Paired axial CT (left) and PSMA PET (right), 18F tracer. PET matrix 200×200, 4.1 mm in-plane voxel size.
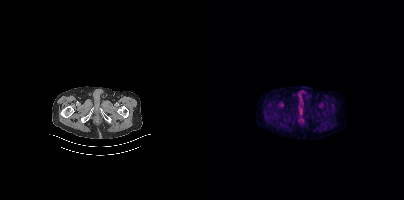
No tumor lesions annotated on this slice.